Left: CT. Right: PSMA PET, same axial level, 18F tracer. Slice position z = -958 mm. PET matrix 200×200, 4.1 mm in-plane voxel size.
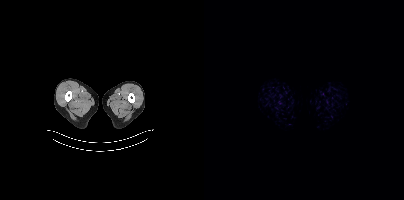
Negative for PSMA-avid disease on this slice.